- Two-panel axial: CT | PSMA PET, 18F-PSMA tracer
- acquired on Siemens Biograph mCT Flow 20
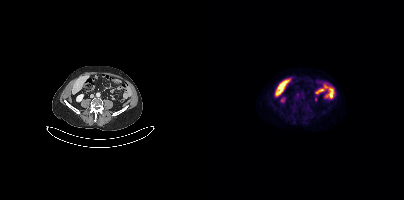
Findings: No tumor lesions annotated on this slice.